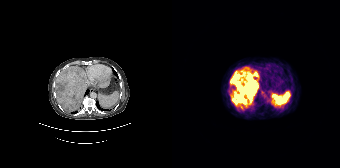
Coordinates are pixels of the whole 340×168 image, on the PET (right) panel. PSMA-avid tumor lesion bounding box (x0,y0,x1,y1): [230,66,258,107]. Paired axial CT (left) and PSMA PET (right), 68Ga-PSMA tracer. Slice position z = -1080 mm. PET matrix 168×168, 4.1 mm in-plane voxel size.